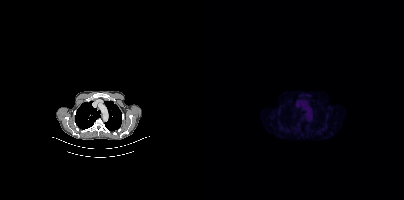
No PSMA-avid tumor lesions on this slice.